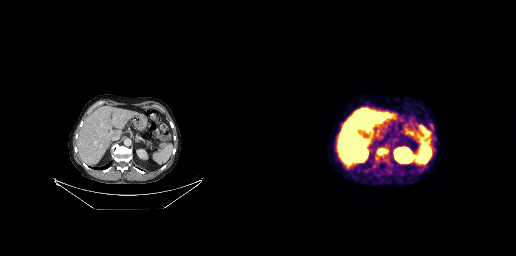
Coordinates are pixels of the whole 516×256 image, on the PET (right) panel. PSMA-avid tumor lesion bounding box (x0,y0,x1,y1): [377,151,386,155].